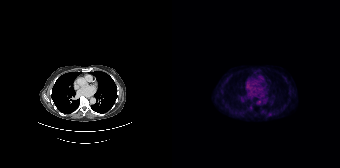
modality: PSMA PET/CT | tracer: 18F-PSMA | view: axial
Only PSMA-avid lesion pieces thinner than 2 PET voxels on this slice (not listed).